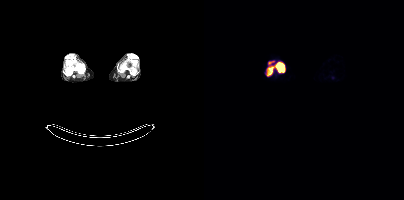
Coordinates are pixels of the whole 404×200 image, on the PET (right) panel. PSMA-avid tumor lesion bounding boxes (x0,y0,x1,y1): [275,62,284,72]; [267,67,273,75]; [268,62,272,64].